Paired axial CT (left) and PSMA PET (right), 18F tracer.
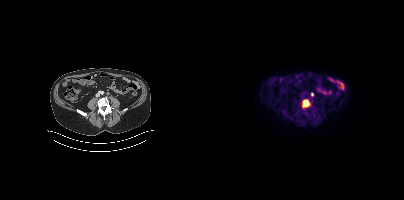
Coordinates are pixels of the whole 404×200 image, on the PET (right) panel. (showing 1 of 2 foci) PSMA-avid tumor lesion bounding box (x0, y0)-(x1, y1): (302, 100)-(309, 107).